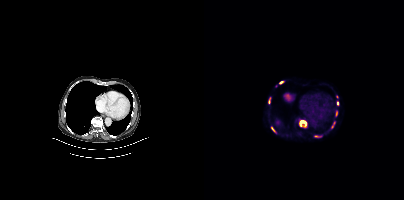
modality: PSMA PET/CT | tracer: [68Ga]Ga-PSMA-11 | view: axial
Coordinates are pixels of the whole 404×200 image, on the PET (right) panel. (showing 7 of 9 foci) PSMA-avid tumor lesion bounding boxes (x1, y1, x2, y2): x1=299 y1=120 x2=306 y2=127 | x1=271 y1=127 x2=275 y2=132. Small PSMA-avid foci (2 to 4 PET voxels across) near (center x, center y): (336, 113) | (337, 103) | (281, 82) | (269, 102) | (332, 126).